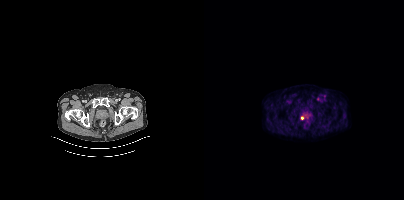
Findings: Coordinates are pixels of the whole 404×200 image, on the PET (right) panel. Small PSMA-avid focus (2 to 4 PET voxels across) near (center x, center y): (302, 117).
Technique: Left: CT. Right: PSMA PET, same axial level, [18F]PSMA-1007 tracer. slice position z = -796 mm.